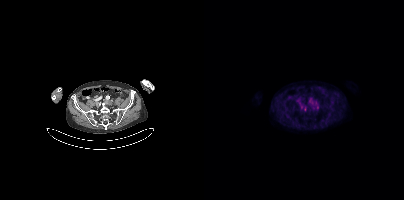
Coordinates are pixels of the whole 404×200 image, on the PET (right) panel. Small PSMA-avid foci (2 to 4 PET voxels across) near (center x, center y): (310, 100), (314, 108), (318, 108), (304, 109), (317, 103).